Left: CT. Right: PSMA PET, same axial level, [18F]PSMA-1007 tracer. PET matrix 200×200, 4.1 mm in-plane voxel size.
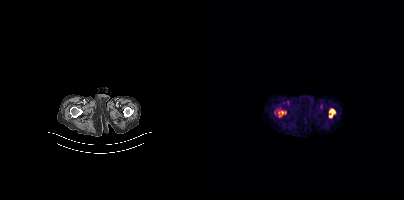
Coordinates are pixels of the whole 404×200 image, on the PET (right) panel. PSMA-avid tumor lesion bounding box (x0,y0,x1,y1): [277,110,285,117]. Small PSMA-avid focus (2 to 4 PET voxels across) near (center x, center y): (274, 112).